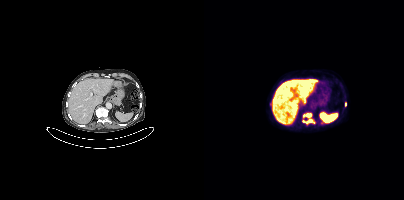
Coordinates are pixels of the whole 404×200 image, on the PET (right) panel. PSMA-avid tumor lesion bounding boxes:
| # | x0 | y0 | x1 | y1 |
|---|---|---|---|---|
| 1 | 303 | 113 | 314 | 123 |
Small PSMA-avid foci (2 to 4 PET voxels across) near (center x, center y): (271, 103); (345, 104); (321, 123).
Left: CT. Right: PSMA PET, same axial level, [18F]PSMA-1007 tracer. Slice 221 of 401.